Paired axial CT (left) and PSMA PET (right), 18F-PSMA tracer. Acquired on Siemens Biograph mCT Flow 20. Slice position z = 429 mm.
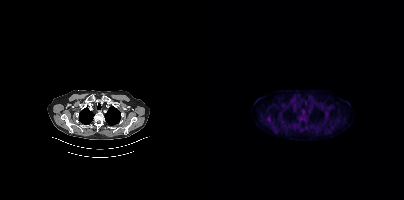
Coordinates are pixels of the whole 404×200 image, on the PET (right) panel. (showing 1 of 2 foci) Small PSMA-avid focus (2 to 4 PET voxels across) near (center x, center y): (269, 119).